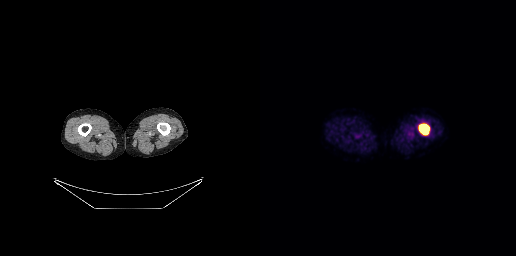
- Left: CT. Right: PSMA PET, same axial level, 18F tracer
- acquired on GE Discovery 690
Findings: Coordinates are pixels of the whole 516×256 image, on the PET (right) panel. PSMA-avid tumor lesion bounding box (x1, y1, x2, y2): x1=418 y1=123 x2=429 y2=135.